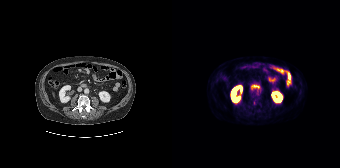
{"modality":"PSMA PET/CT","view":"axial","tracer":"18F","image_size":[340,168],"boxes_on":"pet_panel","coord_format":"x0,y0,x1,y1","partial":true,"lesion_bboxes":[]}